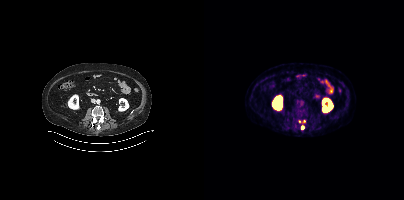
Findings: Coordinates are pixels of the whole 404×200 image, on the PET (right) panel. Small PSMA-avid foci (2 to 4 PET voxels across) near (center x, center y): (304, 121); (299, 121); (302, 127).
- Left: CT. Right: PSMA PET, same axial level, 18F tracer
- acquired on Siemens Biograph mCT Flow 20
- slice 189 of 429
- PET matrix 200×200, 4.1 mm in-plane voxel size